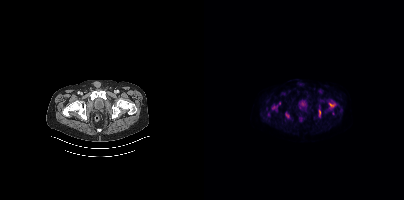
Two-panel axial: CT | PSMA PET, [18F]PSMA-1007 tracer. Acquired on Siemens Biograph mCT Flow 20. PET matrix 200×200, 4.1 mm in-plane voxel size. Coordinates are pixels of the whole 404×200 image, on the PET (right) panel. PSMA-avid tumor lesion bounding boxes (x1, y1, x2, y2): x1=329 y1=102 x2=334 y2=107 / x1=285 y1=113 x2=289 y2=117 / x1=272 y1=106 x2=277 y2=109 / x1=319 y1=110 x2=320 y2=115. Small PSMA-avid foci (2 to 4 PET voxels across) near (center x, center y): (333, 112) / (268, 113) / (279, 103).